Technique: Two-panel axial: CT | PSMA PET, 18F-PSMA tracer. slice position z = 18 mm.
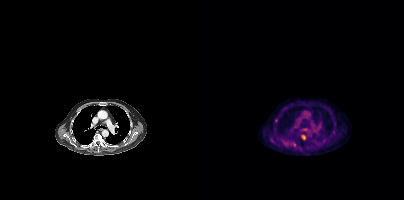
Findings: Coordinates are pixels of the whole 404×200 image, on the PET (right) panel. PSMA-avid tumor lesion bounding box (x0,y0,x1,y1): [302,135,305,139]. Small PSMA-avid foci (2 to 4 PET voxels across) near (center x, center y): (294, 144), (276, 120).